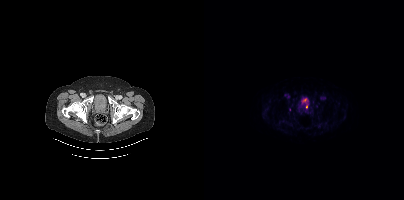
Coordinates are pixels of the whole 404×200 image, on the PET (right) panel. (showing 1 of 2 foci) PSMA-avid tumor lesion bounding box (x0,y0,x1,y1): [306,104,307,108].